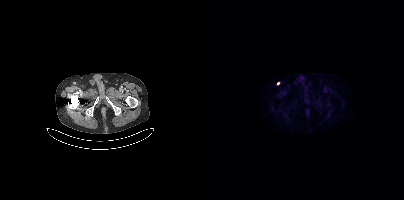
{"image_size":[404,200],"boxes_on":"pet_panel","coord_format":"x0,y0,x1,y1","lesion_bboxes":[],"small_foci_centers":[[278,83]],"modality":"PSMA PET/CT","view":"axial","tracer":"18F-PSMA"}